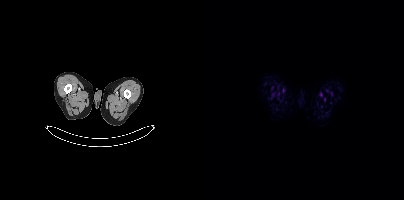
modality: PSMA PET/CT | tracer: 18F | view: axial
This slice has no annotated PSMA-avid lesion.